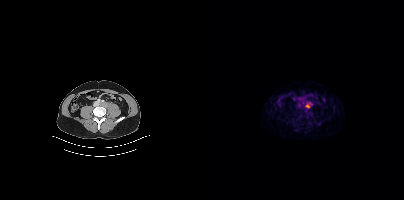
modality: PSMA PET/CT | tracer: 18F-PSMA | view: axial
Coordinates are pixels of the whole 404×200 image, on the PET (right) panel. Small PSMA-avid focus (2 to 4 PET voxels across) near (center x, center y): (307, 105).